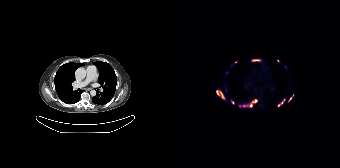
{"image_size":[340,168],"boxes_on":"pet_panel","coord_format":"x0,y0,x1,y1","partial":true,"lesion_bboxes":[[239,99,257,107],[216,89,225,99],[277,98,285,107],[252,59,260,61],[288,94,294,102],[231,100,234,104]],"small_foci_centers":[[227,72],[278,60],[236,62]],"modality":"PSMA PET/CT","view":"axial","tracer":"[18F]PSMA-1007"}